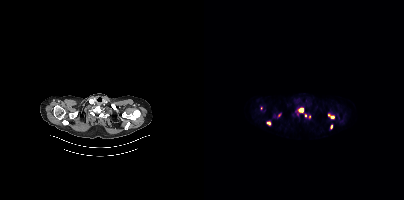
Coordinates are pixels of the whole 404×200 image, on the PET (right) panel. (showing 6 of 7 foci) PSMA-avid tumor lesion bounding boxes (x0, y0)-(x1, y1): (298, 107)-(303, 112) / (328, 114)-(334, 118) / (267, 121)-(270, 125). Small PSMA-avid foci (2 to 4 PET voxels across) near (center x, center y): (331, 126) / (305, 115) / (309, 116).